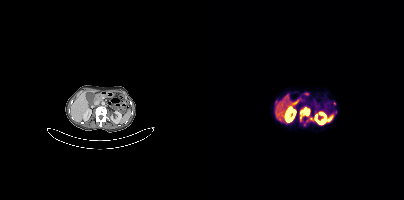
{"modality":"PSMA PET/CT","view":"axial","tracer":"68Ga","image_size":[404,200],"boxes_on":"pet_panel","coord_format":"x0,y0,x1,y1","lesion_bboxes":[[300,107,309,118]],"small_foci_centers":[[334,103]]}